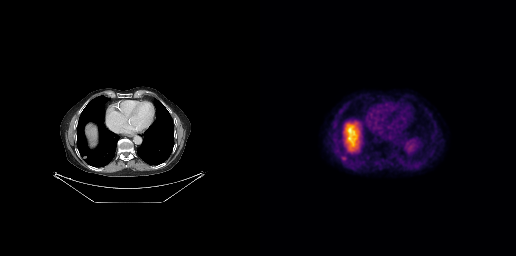
Technique: Paired axial CT (left) and PSMA PET (right), 18F-PSMA tracer. acquired on GE Discovery 690. PET matrix 256×256, 2.7 mm in-plane voxel size.
Findings: Coordinates are pixels of the whole 516×256 image, on the PET (right) panel. PSMA-avid tumor lesion bounding box (x1, y1, x2, y2): x1=342 y1=156 x2=345 y2=160.